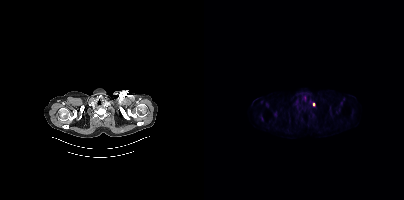
Paired axial CT (left) and PSMA PET (right), [18F]PSMA-1007 tracer. Slice 381 of 442. PET matrix 200×200, 4.1 mm in-plane voxel size. Coordinates are pixels of the whole 404×200 image, on the PET (right) panel. Small PSMA-avid focus (2 to 4 PET voxels across) near (center x, center y): (313, 104).